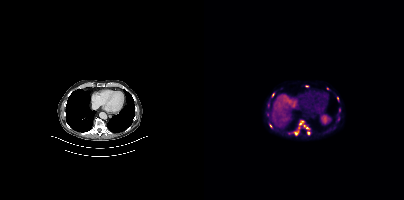
Left: CT. Right: PSMA PET, same axial level, [18F]PSMA-1007 tracer. Acquired on Siemens Biograph mCT Flow 20. Slice 246 of 413. PET matrix 200×200, 4.1 mm in-plane voxel size.
Coordinates are pixels of the whole 404×200 image, on the PET (right) panel. PSMA-avid tumor lesion bounding boxes:
| # | x0 | y0 | x1 | y1 |
|---|---|---|---|---|
| 1 | 294 | 131 | 298 | 135 |
| 2 | 299 | 121 | 303 | 124 |
| 3 | 304 | 125 | 308 | 128 |
Small PSMA-avid foci (2 to 4 PET voxels across) near (center x, center y): (273, 94); (270, 125); (308, 133); (307, 85); (327, 88); (339, 109); (337, 98).